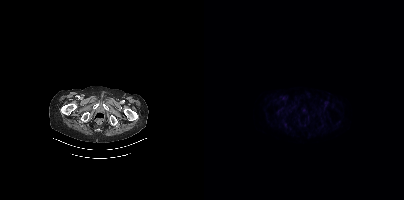
Paired axial CT (left) and PSMA PET (right), 18F tracer. PET matrix 200×200, 4.1 mm in-plane voxel size. No PSMA-avid tumor lesions on this slice.